Technique: Two-panel axial: CT | PSMA PET, [18F]PSMA-1007 tracer. PET matrix 256×256, 2.7 mm in-plane voxel size.
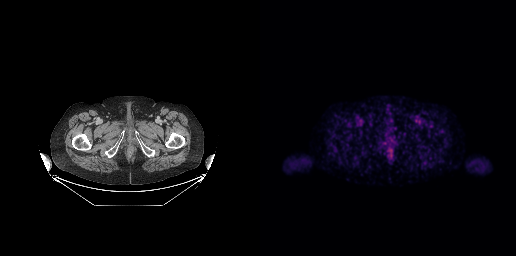
Findings: This slice has no annotated PSMA-avid lesion.